modality: PSMA PET/CT | tracer: [18F]PSMA-1007 | view: axial | PET matrix: 200×200
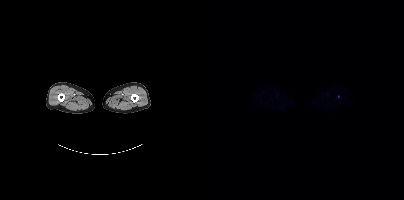
Coordinates are pixels of the whole 404×200 image, on the PET (right) panel. Small PSMA-avid focus (2 to 4 PET voxels across) near (center x, center y): (338, 96).